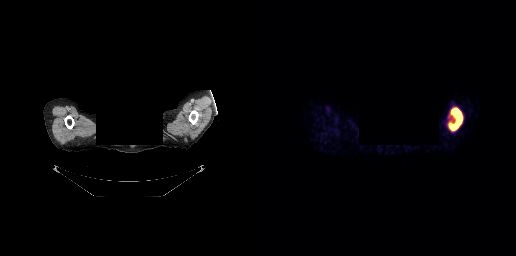
Facial anatomy redacted by setting a rectangular region of the head to black.
Coordinates are pixels of the whole 516×256 image, on the PET (right) panel. PSMA-avid tumor lesion bounding box (x1, y1, x2, y2): x1=448 y1=107 x2=462 y2=131.